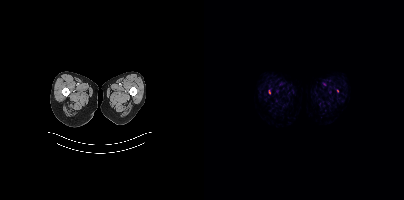
Findings: Coordinates are pixels of the whole 404×200 image, on the PET (right) panel. Small PSMA-avid foci (2 to 4 PET voxels across) near (center x, center y): (269, 91) (337, 90).
- Left: CT. Right: PSMA PET, same axial level, 18F-PSMA tracer
- slice 10 of 429
- PET matrix 200×200, 4.1 mm in-plane voxel size